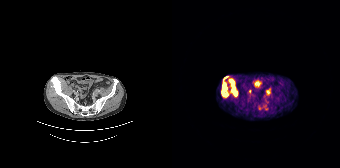
Coordinates are pixels of the whole 340×168 image, on the PET (right) panel. (showing 6 of 7 foci) PSMA-avid tumor lesion bounding boxes (x0,y0,x1,y1): [221,76,228,97], [229,78,237,96], [266,89,270,95]. Small PSMA-avid foci (2 to 4 PET voxels across) near (center x, center y): (259, 108), (249, 91), (266, 108). Two-panel axial: CT | PSMA PET, 68Ga tracer. PET matrix 168×168, 4.1 mm in-plane voxel size.